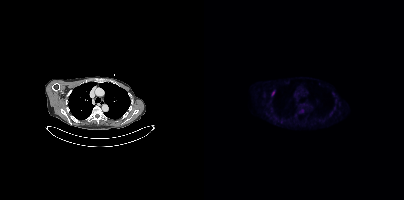
{"image_size":[404,200],"boxes_on":"pet_panel","coord_format":"x0,y0,x1,y1","partial":true,"lesion_bboxes":[[272,91,274,95]],"small_foci_centers":[[301,110]],"modality":"PSMA PET/CT","view":"axial","tracer":"[18F]PSMA-1007"}